deidentification: head region blanked (face removed) | modality: PSMA PET/CT | tracer: [18F]PSMA-1007 | view: axial | PET matrix: 200×200
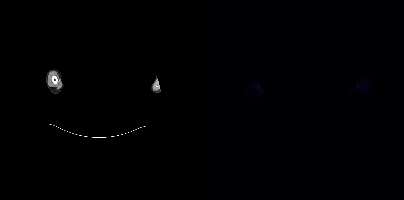
No tumor lesions annotated on this slice.